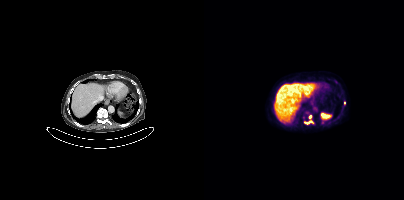
{"modality":"PSMA PET/CT","view":"axial","tracer":"18F","image_size":[404,200],"boxes_on":"pet_panel","coord_format":"x0,y0,x1,y1","lesion_bboxes":[[304,120,313,124],[302,114,305,119]],"small_foci_centers":[[310,116],[344,102]]}